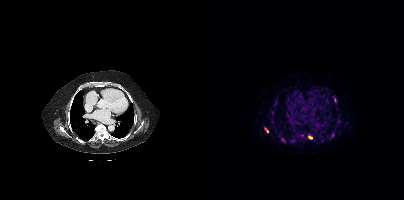
{"modality":"PSMA PET/CT","view":"axial","tracer":"[68Ga]Ga-PSMA-11","image_size":[404,200],"boxes_on":"pet_panel","coord_format":"x0,y0,x1,y1","partial":true,"lesion_bboxes":[[265,128,268,132]],"small_foci_centers":[[310,137],[335,99],[332,135]]}